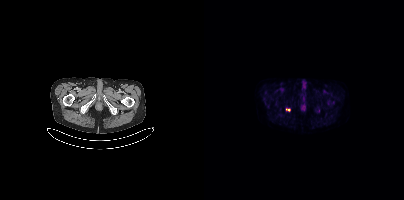
{"modality":"PSMA PET/CT","view":"axial","tracer":"[18F]PSMA-1007","image_size":[404,200],"boxes_on":"pet_panel","coord_format":"x0,y0,x1,y1","lesion_bboxes":[],"small_foci_centers":[[287,110]]}